Technique: Paired axial CT (left) and PSMA PET (right), 18F-PSMA tracer. PET matrix 200×200, 4.1 mm in-plane voxel size.
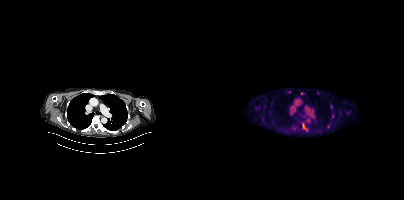
Findings: Coordinates are pixels of the whole 404×200 image, on the PET (right) panel. (showing 2 of 4 foci) PSMA-avid tumor lesion bounding box (x0,y0,x1,y1): [302,123,307,130]. Small PSMA-avid focus (2 to 4 PET voxels across) near (center x, center y): (332, 116).